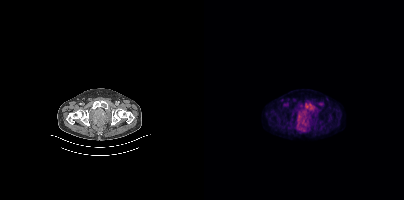
This slice has no annotated PSMA-avid lesion. Left: CT. Right: PSMA PET, same axial level, 18F tracer. Acquired on Siemens Biograph mCT Flow 20.